Technique: Two-panel axial: CT | PSMA PET, 68Ga-PSMA tracer. acquired on Siemens Biograph mCT Flow 20. slice 192 of 407.
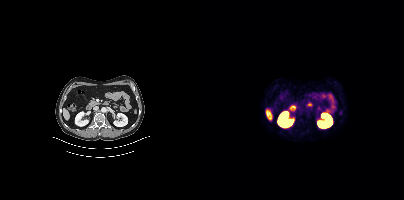
Findings: No PSMA-avid tumor lesions on this slice.